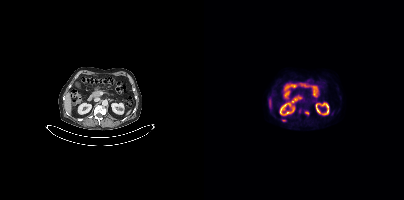
Coordinates are pixels of the whole 404×200 image, on the PET (right) panel. PSMA-avid tumor lesion bounding box (x1, y1, x2, y2): x1=282 y1=119 x2=286 y2=121. Small PSMA-avid focus (2 to 4 PET voxels across) near (center x, center y): (306, 113). Left: CT. Right: PSMA PET, same axial level, [18F]PSMA-1007 tracer. PET matrix 200×200, 4.1 mm in-plane voxel size.